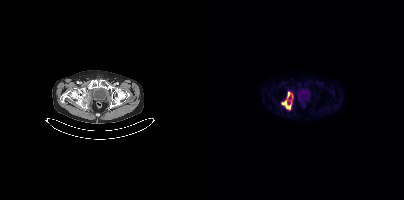
{"modality":"PSMA PET/CT","view":"axial","tracer":"18F","image_size":[404,200],"boxes_on":"pet_panel","coord_format":"x0,y0,x1,y1","lesion_bboxes":[[281,92,293,109]]}